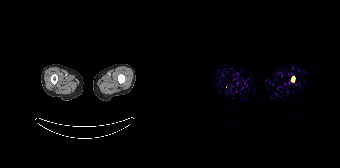
Technique: Two-panel axial: CT | PSMA PET, 68Ga-PSMA tracer. slice position z = -1059 mm.
Findings: Coordinates are pixels of the whole 340×168 image, on the PET (right) panel. PSMA-avid tumor lesion bounding box (x0,y0,x1,y1): [292,77,294,81].